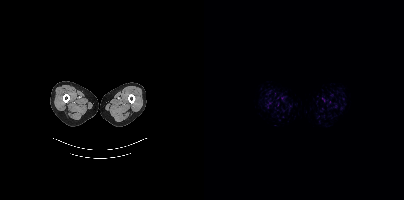
{"modality":"PSMA PET/CT","view":"axial","tracer":"[18F]PSMA-1007","image_size":[404,200],"boxes_on":"pet_panel","coord_format":"x0,y0,x1,y1","psma_avid_lesions":false}